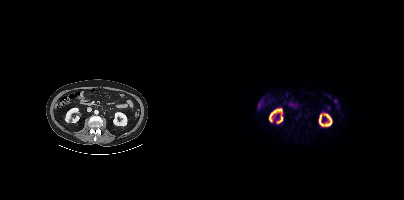
Technique: Two-panel axial: CT | PSMA PET, [18F]PSMA-1007 tracer. PET matrix 200×200, 4.1 mm in-plane voxel size.
Findings: This slice has no annotated PSMA-avid lesion.